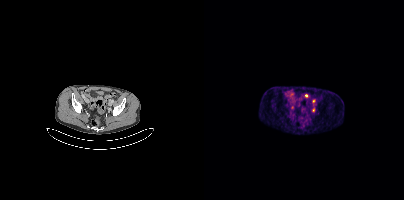
Coordinates are pixels of the whole 404×200 image, on the PET (right) panel. Small PSMA-avid foci (2 to 4 PET voxels across) near (center x, center y): (313, 101); (313, 109). Two-panel axial: CT | PSMA PET, [68Ga]Ga-PSMA-11 tracer. Acquired on Siemens Biograph mCT Flow 20. PET matrix 200×200, 4.1 mm in-plane voxel size.